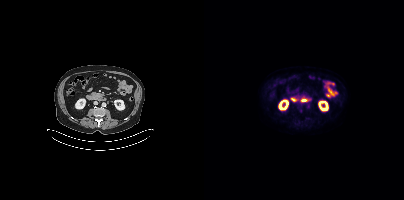
Paired axial CT (left) and PSMA PET (right), [18F]PSMA-1007 tracer. This slice has no annotated PSMA-avid lesion.